Two-panel axial: CT | PSMA PET, 68Ga-PSMA tracer. Acquired on GE Discovery 690. Slice 107 of 263. PET matrix 256×256, 2.7 mm in-plane voxel size.
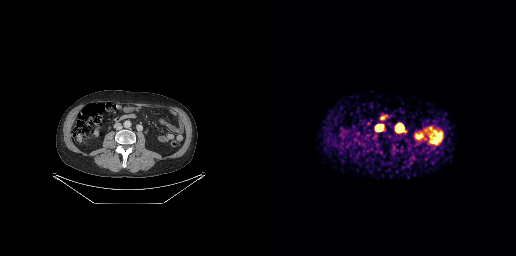
Coordinates are pixels of the whole 516×256 image, on the PET (right) panel. PSMA-avid tumor lesion bounding boxes (x0, y0)-(x1, y1): (397, 125)-(402, 131) | (376, 125)-(382, 130).